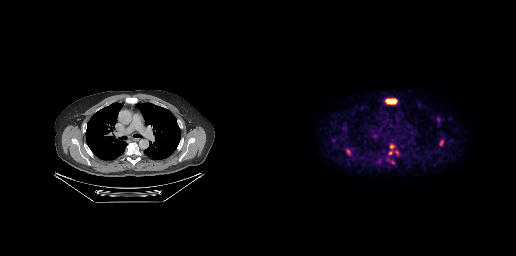
Technique: Two-panel axial: CT | PSMA PET, 18F-PSMA tracer. slice 225 of 299.
Findings: Coordinates are pixels of the whole 516×256 image, on the PET (right) panel. PSMA-avid tumor lesion bounding boxes (x1, y1, x2, y2): x1=385 y1=98 x2=397 y2=104 / x1=439 y1=139 x2=443 y2=146 / x1=347 y1=150 x2=350 y2=154 / x1=437 y1=117 x2=439 y2=121. Small PSMA-avid foci (2 to 4 PET voxels across) near (center x, center y): (391, 146) / (390, 153) / (396, 152).